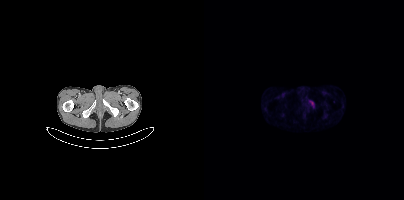
{"modality":"PSMA PET/CT","view":"axial","tracer":"[68Ga]Ga-PSMA-11","image_size":[404,200],"boxes_on":"pet_panel","coord_format":"x0,y0,x1,y1","lesion_bboxes":[[309,100,314,107]]}